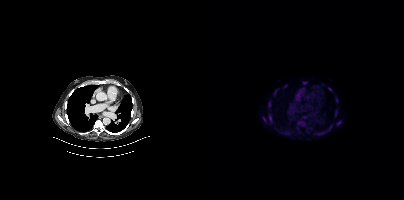
Coordinates are pixels of the whole 404×200 image, on the PET (right) panel. PSMA-avid tumor lesion bounding boxes (x0, y0)-(x1, y1): (297, 121)-(305, 126) / (269, 115)-(272, 122) / (268, 101)-(270, 107) / (263, 117)-(265, 121) / (274, 90)-(276, 94) / (335, 111)-(336, 115). Small PSMA-avid foci (2 to 4 PET voxels across) near (center x, center y): (338, 122) / (330, 89) / (304, 82) / (336, 99) / (285, 86) / (305, 117) / (297, 127).
modality: PSMA PET/CT | tracer: 18F-PSMA | view: axial